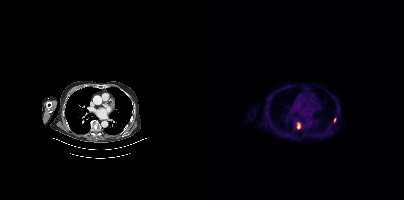
{"modality":"PSMA PET/CT","view":"axial","tracer":"[18F]PSMA-1007","image_size":[404,200],"boxes_on":"pet_panel","coord_format":"x0,y0,x1,y1","lesion_bboxes":[[297,123,301,129],[334,118,336,122]]}